Technique: Left: CT. Right: PSMA PET, same axial level, 18F-PSMA tracer. acquired on Siemens Biograph 64-4R TruePoint. PET matrix 168×168, 4.1 mm in-plane voxel size.
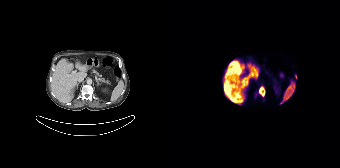
Findings: Coordinates are pixels of the whole 340×168 image, on the PET (right) panel. (showing 2 of 3 foci) PSMA-avid tumor lesion bounding box (x1, y1, x2, y2): x1=258 y1=85 x2=265 y2=97. Small PSMA-avid focus (2 to 4 PET voxels across) near (center x, center y): (295, 76).